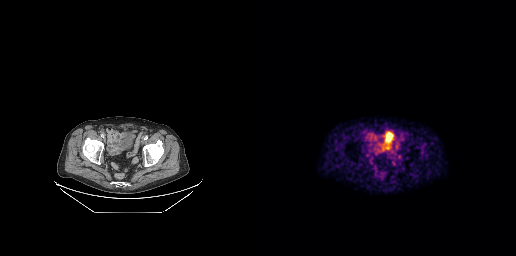
No PSMA-avid tumor lesions on this slice.
modality: PSMA PET/CT | tracer: 68Ga-PSMA | view: axial